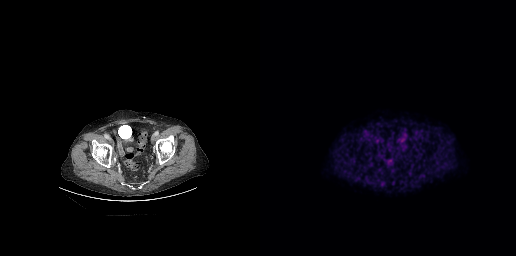
- Left: CT. Right: PSMA PET, same axial level, [18F]PSMA-1007 tracer
- acquired on GE Discovery 690
- slice position z = -653 mm
- PET matrix 256×256, 2.7 mm in-plane voxel size
Findings: This slice has no annotated PSMA-avid lesion.